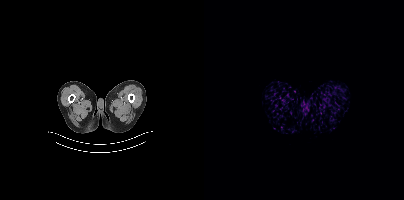
{"modality":"PSMA PET/CT","view":"axial","tracer":"68Ga","image_size":[404,200],"boxes_on":"pet_panel","coord_format":"x0,y0,x1,y1","psma_avid_lesions":false}